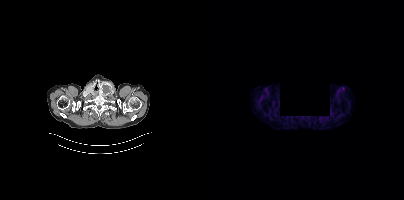
This slice has no annotated PSMA-avid lesion. De-identified by setting a rectangular region to black. Left: CT. Right: PSMA PET, same axial level, 18F-PSMA tracer. Acquired on Siemens Biograph mCT Flow 20. Slice position z = -248 mm. PET matrix 200×200, 4.1 mm in-plane voxel size.